Two-panel axial: CT | PSMA PET, 18F tracer. Slice position z = -882 mm. PET matrix 200×200, 4.1 mm in-plane voxel size.
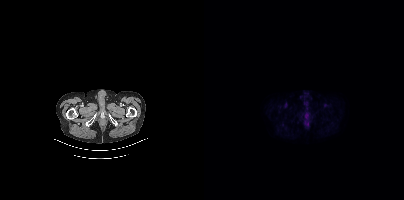
No tumor lesions annotated on this slice.